Two-panel axial: CT | PSMA PET, [18F]PSMA-1007 tracer. PET matrix 256×256, 2.7 mm in-plane voxel size.
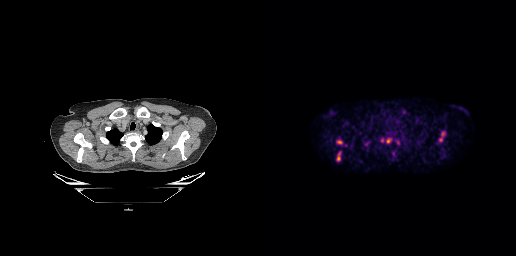
Coordinates are pixels of the whole 516×256 image, on the PET (right) panel. (showing 5 of 8 foci) PSMA-avid tumor lesion bounding boxes (x0, y0)-(x1, y1): (336, 151)-(341, 161) / (439, 131)-(445, 141) / (336, 139)-(342, 144) / (386, 138)-(391, 143) / (380, 138)-(384, 142).